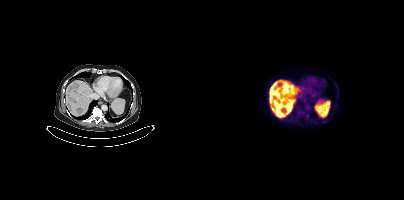
{"modality":"PSMA PET/CT","view":"axial","tracer":"18F-PSMA","image_size":[404,200],"boxes_on":"pet_panel","coord_format":"x0,y0,x1,y1","partial":true,"lesion_bboxes":[[270,89,278,96]],"small_foci_centers":[[279,113],[278,84]]}